Technique: Two-panel axial: CT | PSMA PET, 68Ga tracer. slice 225 of 263.
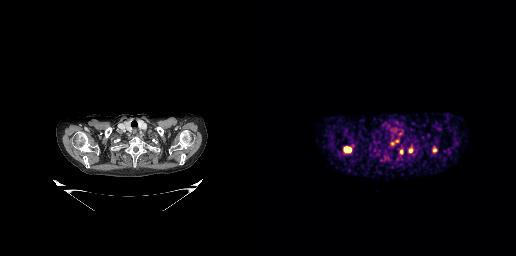
Findings: Coordinates are pixels of the whole 516×256 image, on the PET (right) panel. PSMA-avid tumor lesion bounding boxes (x1, y1, x2, y2): x1=345 y1=147 x2=350 y2=151 | x1=409 y1=148 x2=412 y2=152 | x1=400 y1=150 x2=403 y2=154. Small PSMA-avid foci (2 to 4 PET voxels across) near (center x, center y): (400, 133) | (392, 143) | (434, 150) | (397, 141).